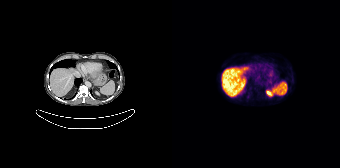
{"modality":"PSMA PET/CT","view":"axial","tracer":"18F","image_size":[340,168],"boxes_on":"pet_panel","coord_format":"x0,y0,x1,y1","psma_avid_lesions":false}